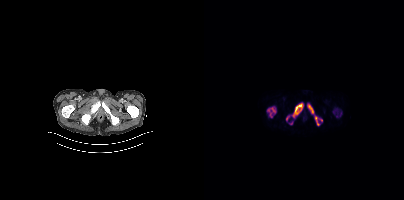
Paired axial CT (left) and PSMA PET (right), 18F-PSMA tracer. Acquired on Siemens Biograph mCT Flow 20. PET matrix 200×200, 4.1 mm in-plane voxel size.
Coordinates are pixels of the whole 404×200 image, on the PET (right) panel. PSMA-avid tumor lesion bounding boxes (partial; 1 more focus not listed):
| # | x0 | y0 | x1 | y1 |
|---|---|---|---|---|
| 1 | 293 | 103 | 303 | 117 |
| 2 | 267 | 107 | 276 | 117 |
| 3 | 308 | 105 | 313 | 113 |
| 4 | 315 | 116 | 319 | 125 |
Small PSMA-avid focus (2 to 4 PET voxels across) near (center x, center y): (286, 118).